Technique: Two-panel axial: CT | PSMA PET, 18F tracer. PET matrix 200×200, 4.1 mm in-plane voxel size.
Note: A rectangular block over the head has been blanked out for de-identification.
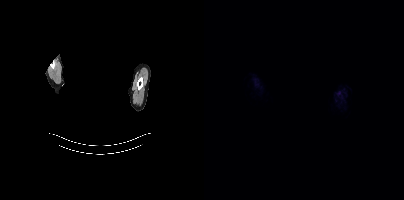
Findings: This slice has no annotated PSMA-avid lesion.